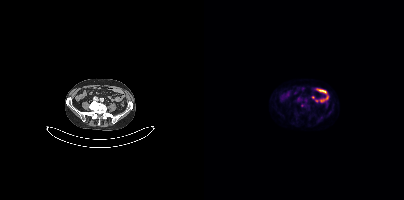
Findings: Only PSMA-avid lesion pieces thinner than 2 PET voxels on this slice (not listed).
- Two-panel axial: CT | PSMA PET, 18F-PSMA tracer
- acquired on Siemens Biograph mCT Flow 20
- slice position z = -670 mm
- PET matrix 200×200, 4.1 mm in-plane voxel size